Two-panel axial: CT | PSMA PET, 18F tracer. PET matrix 200×200, 4.1 mm in-plane voxel size.
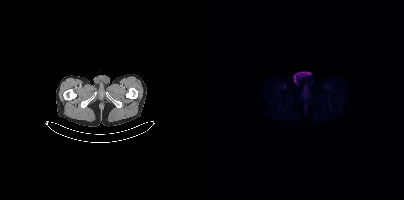
No PSMA-avid tumor lesions on this slice.